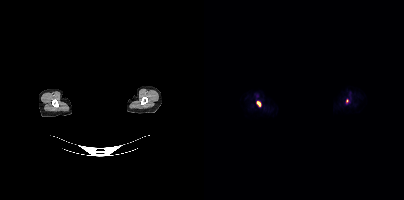
- Left: CT. Right: PSMA PET, same axial level, 18F tracer
- PET matrix 200×200, 4.1 mm in-plane voxel size
- a rectangular block over the head has been blanked out for de-identification
Findings: Coordinates are pixels of the whole 404×200 image, on the PET (right) panel. PSMA-avid tumor lesion bounding box (x1, y1, x2, y2): x1=257 y1=101 x2=260 y2=106. Small PSMA-avid focus (2 to 4 PET voxels across) near (center x, center y): (346, 100).